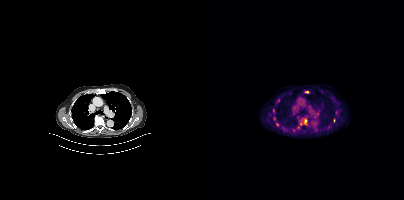
modality: PSMA PET/CT | tracer: 18F-PSMA | view: axial
Coordinates are pixels of the whole 404×200 image, on the PET (right) panel. (showing 2 of 5 foci) PSMA-avid tumor lesion bounding box (x0, y0)-(x1, y1): (304, 119)-(306, 124). Small PSMA-avid focus (2 to 4 PET voxels across) near (center x, center y): (306, 91).